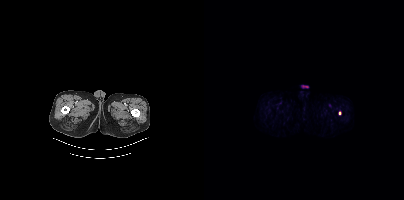
- Two-panel axial: CT | PSMA PET, 18F-PSMA tracer
- slice 25 of 450
- PET matrix 200×200, 4.1 mm in-plane voxel size
Findings: Coordinates are pixels of the whole 404×200 image, on the PET (right) panel. Small PSMA-avid focus (2 to 4 PET voxels across) near (center x, center y): (339, 113).